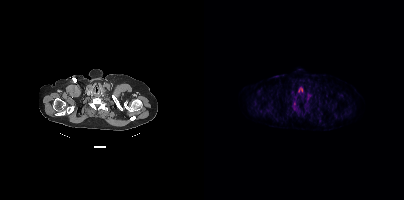
Coordinates are pixels of the whole 404×200 image, on the PET (right) panel. Small PSMA-avid focus (2 to 4 PET voxels across) near (center x, center y): (294, 104). Two-panel axial: CT | PSMA PET, [18F]PSMA-1007 tracer. Slice 375 of 435. PET matrix 200×200, 4.1 mm in-plane voxel size.